Two-panel axial: CT | PSMA PET, [18F]PSMA-1007 tracer. PET matrix 200×200, 4.1 mm in-plane voxel size.
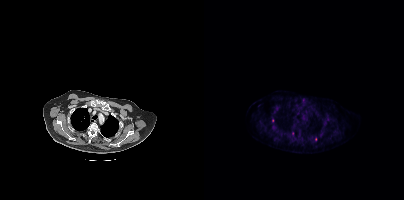
Only PSMA-avid lesion pieces thinner than 2 PET voxels on this slice (not listed).